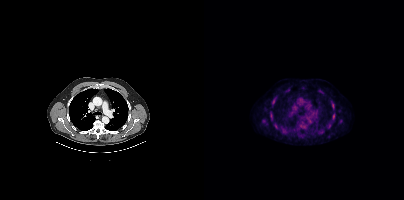
Technique: Left: CT. Right: PSMA PET, same axial level, 18F-PSMA tracer. slice 312 of 438.
Findings: Coordinates are pixels of the whole 404×200 image, on the PET (right) panel. (showing 3 of 4 foci) PSMA-avid tumor lesion bounding boxes (x1, y1, x2, y2): x1=331 y1=103 x2=334 y2=108 / x1=272 y1=99 x2=275 y2=103. Small PSMA-avid focus (2 to 4 PET voxels across) near (center x, center y): (333, 118).